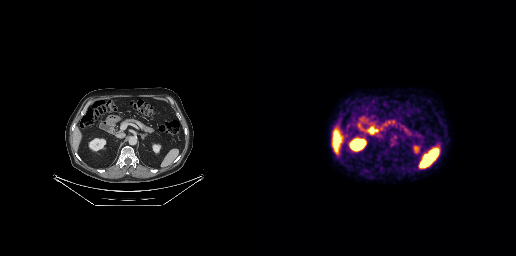
modality: PSMA PET/CT | tracer: [18F]PSMA-1007 | view: axial
No PSMA-avid tumor lesions on this slice.